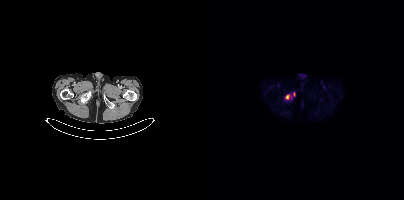
Left: CT. Right: PSMA PET, same axial level, 18F-PSMA tracer. Acquired on Siemens Biograph mCT Flow 20.
Coordinates are pixels of the whole 404×200 image, on the PET (right) panel. PSMA-avid tumor lesion bounding boxes:
| # | x0 | y0 | x1 | y1 |
|---|---|---|---|---|
| 1 | 285 | 95 | 289 | 99 |
Small PSMA-avid focus (2 to 4 PET voxels across) near (center x, center y): (294, 93).